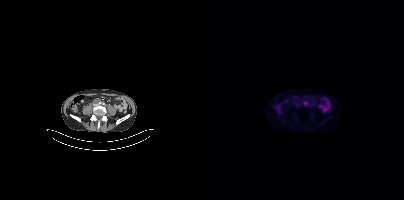
Paired axial CT (left) and PSMA PET (right), 18F tracer. Acquired on Siemens Biograph mCT Flow 20. Coordinates are pixels of the whole 404×200 image, on the PET (right) panel. Small PSMA-avid focus (2 to 4 PET voxels across) near (center x, center y): (305, 102).